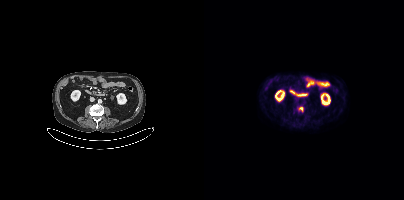
Left: CT. Right: PSMA PET, same axial level, 18F tracer. Slice position z = -1250 mm. PET matrix 200×200, 4.1 mm in-plane voxel size. Coordinates are pixels of the whole 404×200 image, on the PET (right) panel. Small PSMA-avid focus (2 to 4 PET voxels across) near (center x, center y): (301, 108).